Two-panel axial: CT | PSMA PET, 68Ga-PSMA tracer. Acquired on GE Discovery 690. Slice 163 of 263.
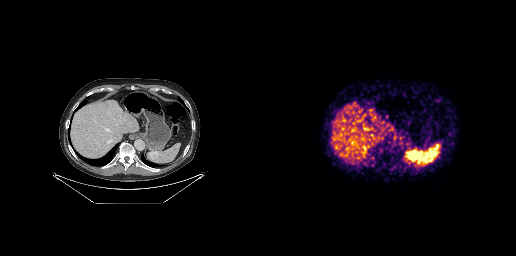
Coordinates are pixels of the whole 516×256 image, on the PET (right) panel. PSMA-avid tumor lesion bounding boxes:
| # | x0 | y0 | x1 | y1 |
|---|---|---|---|---|
| 1 | 408 | 150 | 417 | 159 |
| 2 | 431 | 148 | 436 | 153 |